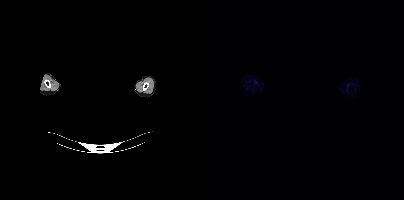
Technique: Two-panel axial: CT | PSMA PET, 18F-PSMA tracer.
Note: A rectangular block over the head has been blanked out for de-identification.
Findings: No PSMA-avid tumor lesions on this slice.